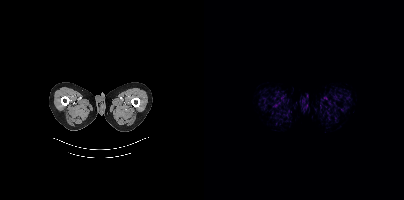
modality: PSMA PET/CT | tracer: 18F-PSMA | view: axial
No tumor lesions annotated on this slice.